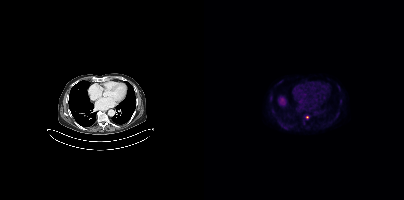
{"modality":"PSMA PET/CT","view":"axial","tracer":"18F-PSMA","image_size":[404,200],"boxes_on":"pet_panel","coord_format":"x0,y0,x1,y1","lesion_bboxes":[],"small_foci_centers":[[285,127],[307,116]]}